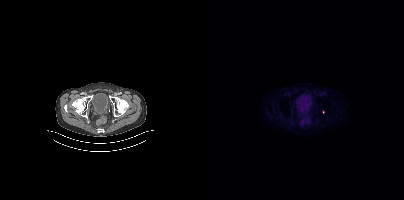
- Two-panel axial: CT | PSMA PET, [18F]PSMA-1007 tracer
- PET matrix 200×200, 4.1 mm in-plane voxel size
Findings: Only PSMA-avid lesion pieces thinner than 2 PET voxels on this slice (not listed).